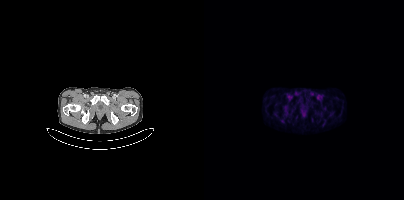
modality: PSMA PET/CT | tracer: 18F-PSMA | view: axial
Negative for PSMA-avid disease on this slice.